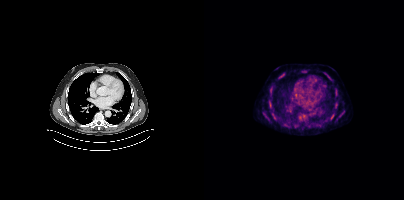
- Two-panel axial: CT | PSMA PET, 18F tracer
- PET matrix 200×200, 4.1 mm in-plane voxel size
Findings: Coordinates are pixels of the whole 404×200 image, on the PET (right) panel. (showing 8 of 10 foci) PSMA-avid tumor lesion bounding boxes (x1, y1, x2, y2): x1=280 y1=73 x2=284 y2=77 / x1=264 y1=114 x2=269 y2=120 / x1=331 y1=114 x2=334 y2=118 / x1=302 y1=70 x2=306 y2=72. Small PSMA-avid foci (2 to 4 PET voxels across) near (center x, center y): (326, 74) / (335, 89) / (335, 106) / (275, 117).